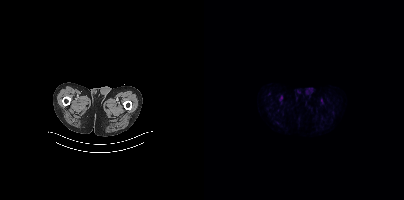
Paired axial CT (left) and PSMA PET (right), [18F]PSMA-1007 tracer. Slice position z = -1053 mm. PET matrix 200×200, 4.1 mm in-plane voxel size. No tumor lesions annotated on this slice.